Technique: Left: CT. Right: PSMA PET, same axial level, 68Ga-PSMA tracer. PET matrix 168×168, 4.1 mm in-plane voxel size.
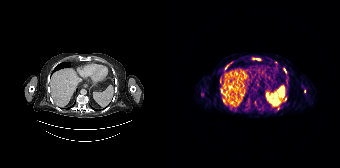
Findings: Coordinates are pixels of the whole 340×168 image, on the PET (right) panel. (showing 10 of 13 foci) PSMA-avid tumor lesion bounding box (x0, y0)-(x1, y1): (284, 68)-(286, 72). Small PSMA-avid foci (2 to 4 PET voxels across) near (center x, center y): (220, 80) / (221, 90) / (285, 99) / (258, 59) / (227, 66) / (225, 103) / (253, 58) / (304, 91) / (278, 108).